modality: PSMA PET/CT | tracer: 18F | view: axial
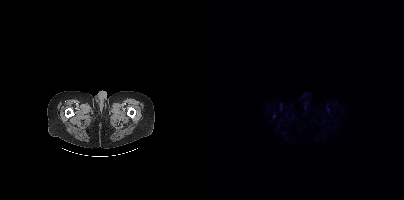
No tumor lesions annotated on this slice.